- Paired axial CT (left) and PSMA PET (right), 18F-PSMA tracer
- PET matrix 200×200, 4.1 mm in-plane voxel size
- any black rectangle over the head is a privacy mask, not anatomy
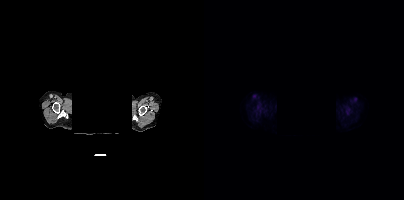
Findings: Coordinates are pixels of the whole 404×200 image, on the PET (right) panel. Small PSMA-avid foci (2 to 4 PET voxels across) near (center x, center y): (355, 99), (341, 120).